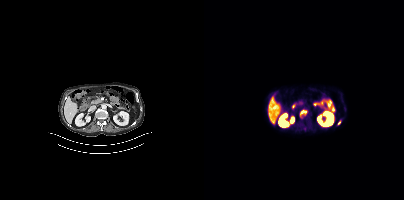
Coordinates are pixels of the whole 404×200 image, on the PET (right) panel. PSMA-avid tumor lesion bounding box (x0,y0,x1,y1): [300,111,306,115]. Small PSMA-avid focus (2 to 4 PET voxels across) near (center x, center y): (338, 123).